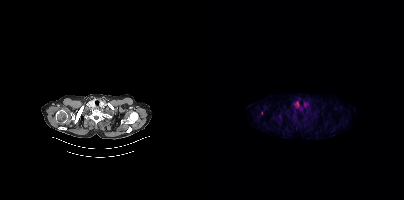
Left: CT. Right: PSMA PET, same axial level, 18F tracer. Acquired on Siemens Biograph mCT Flow 20. Slice 337 of 427. Coordinates are pixels of the whole 404×200 image, on the PET (right) panel. Small PSMA-avid focus (2 to 4 PET voxels across) near (center x, center y): (261, 113).